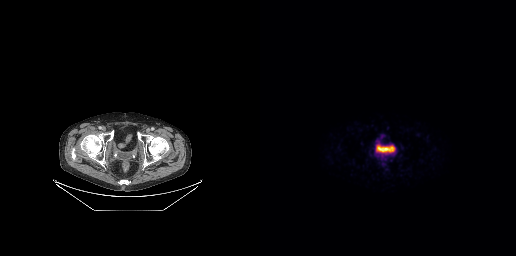
No PSMA-avid tumor lesions on this slice.